modality: PSMA PET/CT | tracer: 18F-PSMA | view: axial | redaction: rectangular block over head set to black
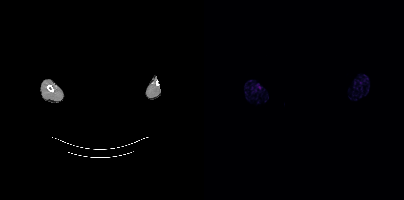
No tumor lesions annotated on this slice.